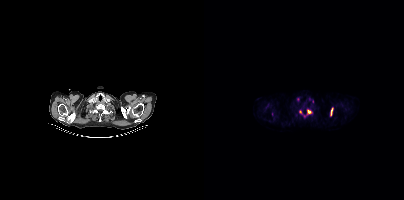
Two-panel axial: CT | PSMA PET, [18F]PSMA-1007 tracer. Acquired on Siemens Biograph mCT Flow 20. Coordinates are pixels of the whole 404×200 image, on the PET (right) panel. (showing 4 of 6 foci) PSMA-avid tumor lesion bounding boxes (x0, y0)-(x1, y1): (331, 108)-(333, 115) / (307, 110)-(311, 113). Small PSMA-avid foci (2 to 4 PET voxels across) near (center x, center y): (300, 112) / (304, 115).